Technique: Left: CT. Right: PSMA PET, same axial level, [18F]PSMA-1007 tracer. acquired on Siemens Biograph mCT Flow 20. slice 287 of 413.
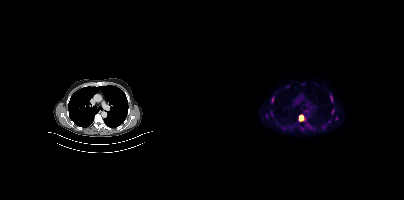
Findings: Coordinates are pixels of the whole 404×200 image, on the PET (right) panel. (showing 9 of 11 foci) PSMA-avid tumor lesion bounding boxes (x0,y0,x1,y1): [299,115,303,121] [331,109,334,114]. Small PSMA-avid foci (2 to 4 PET voxels across) near (center x, center y): (324, 126) (332, 100) (336, 118) (329, 121) (271, 113) (266, 115) (272, 97).